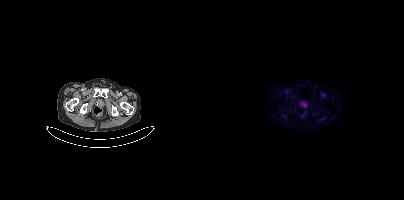
{"modality":"PSMA PET/CT","view":"axial","tracer":"[18F]PSMA-1007","image_size":[404,200],"boxes_on":"pet_panel","coord_format":"x0,y0,x1,y1","psma_avid_lesions":false}